Paired axial CT (left) and PSMA PET (right), 18F-PSMA tracer. Acquired on Siemens Biograph mCT Flow 20. Slice 75 of 395. PET matrix 200×200, 4.1 mm in-plane voxel size.
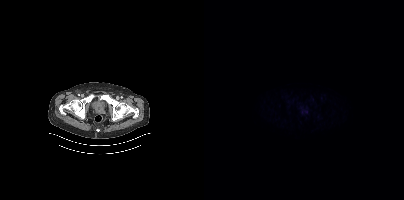
No PSMA-avid tumor lesions on this slice.